- Left: CT. Right: PSMA PET, same axial level, 18F tracer
- slice 143 of 454
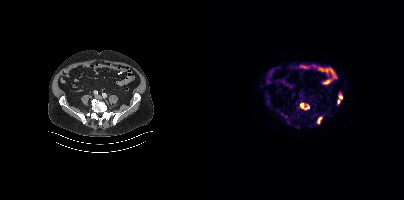
Findings: Coordinates are pixels of the whole 404×200 image, on the PET (right) panel. (showing 4 of 5 foci) PSMA-avid tumor lesion bounding box (x0, y0)-(x1, y1): (317, 117)-(321, 123). Small PSMA-avid foci (2 to 4 PET voxels across) near (center x, center y): (302, 105); (340, 97); (338, 101).